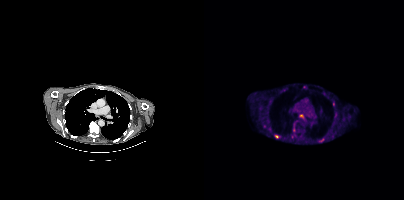
Paired axial CT (left) and PSMA PET (right), [18F]PSMA-1007 tracer. Slice position z = -1002 mm. PET matrix 200×200, 4.1 mm in-plane voxel size. Coordinates are pixels of the whole 404×200 image, on the PET (right) panel. (showing 4 of 6 foci) PSMA-avid tumor lesion bounding box (x0, y0)-(x1, y1): (320, 138)-(324, 142). Small PSMA-avid foci (2 to 4 PET voxels across) near (center x, center y): (276, 136) / (304, 86) / (293, 129).